- Paired axial CT (left) and PSMA PET (right), 18F tracer
- acquired on Siemens Biograph mCT Flow 20
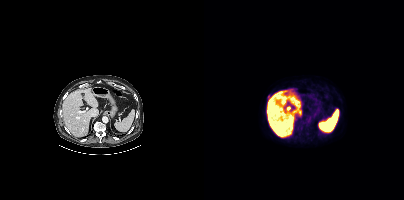
Findings: Coordinates are pixels of the whole 404×200 image, on the PET (right) panel. Small PSMA-avid focus (2 to 4 PET voxels across) near (center x, center y): (269, 96).